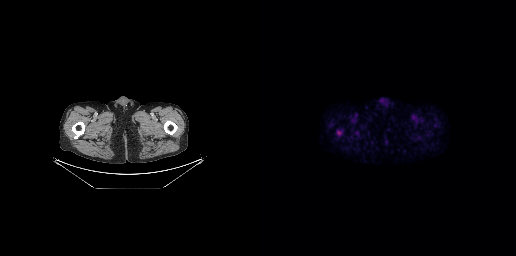
Coordinates are pixels of the whole 516×256 image, on the PET (right) panel. PSMA-avid tumor lesion bounding box (x0, y0)-(x1, y1): (337, 131)-(341, 135).